Paired axial CT (left) and PSMA PET (right), 18F-PSMA tracer. Slice 282 of 405. PET matrix 200×200, 4.1 mm in-plane voxel size.
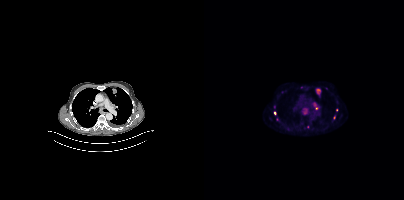
Coordinates are pixels of the whole 404×200 image, on the PET (right) panel. PSMA-avid tumor lesion bounding boxes (partial; 5 more foci not listed):
| # | x0 | y0 | x1 | y1 |
|---|---|---|---|---|
| 1 | 311 | 102 | 319 | 109 |
| 2 | 302 | 108 | 308 | 114 |
| 3 | 316 | 88 | 320 | 95 |
Small PSMA-avid foci (2 to 4 PET voxels across) near (center x, center y): (274, 107); (274, 113); (336, 109).